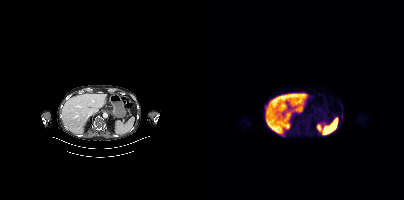
{"modality":"PSMA PET/CT","view":"axial","tracer":"18F-PSMA","image_size":[404,200],"boxes_on":"pet_panel","coord_format":"x0,y0,x1,y1","partial":true,"lesion_bboxes":[[341,114,342,120],[265,105,266,109]]}